Facial anatomy redacted by setting a rectangular region of the head to black.
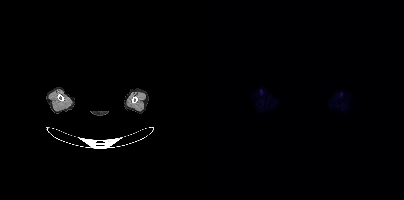
No tumor lesions annotated on this slice.